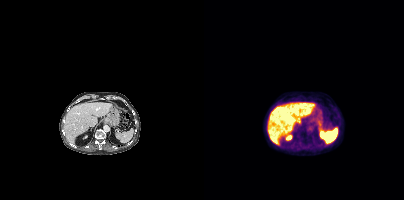
No PSMA-avid tumor lesions on this slice. Paired axial CT (left) and PSMA PET (right), 18F-PSMA tracer. PET matrix 200×200, 4.1 mm in-plane voxel size.